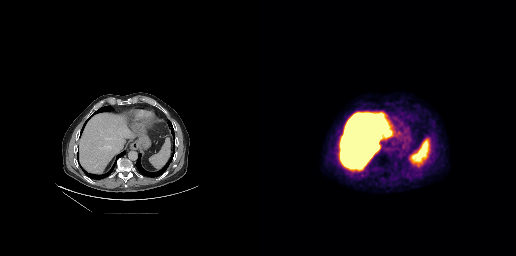
{"modality":"PSMA PET/CT","view":"axial","tracer":"18F-PSMA","image_size":[516,256],"boxes_on":"pet_panel","coord_format":"x0,y0,x1,y1","psma_avid_lesions":false}